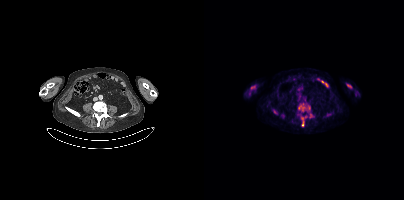
Findings: Coordinates are pixels of the whole 404×200 image, on the PET (right) panel. PSMA-avid tumor lesion bounding boxes (x0,y0,x1,y1): [298,103,310,111]; [301,116,306,126]; [309,113,312,117]; [347,84,351,87]. Small PSMA-avid focus (2 to 4 PET voxels across) near (center x, center y): (275, 111).
Technique: Two-panel axial: CT | PSMA PET, 18F tracer. slice position z = -108 mm. PET matrix 200×200, 4.1 mm in-plane voxel size.